- Paired axial CT (left) and PSMA PET (right), [18F]PSMA-1007 tracer
- PET matrix 200×200, 4.1 mm in-plane voxel size
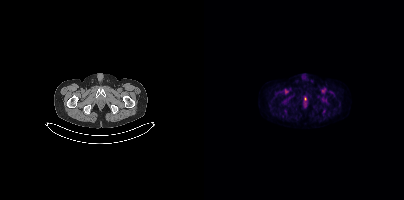
Findings: Coordinates are pixels of the whole 404×200 image, on the PET (right) panel. Small PSMA-avid focus (2 to 4 PET voxels across) near (center x, center y): (305, 98).